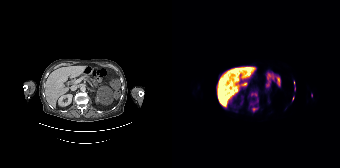
- Two-panel axial: CT | PSMA PET, 18F-PSMA tracer
- acquired on Siemens Biograph 64-4R TruePoint
- PET matrix 168×168, 4.1 mm in-plane voxel size
Findings: Coordinates are pixels of the whole 340×168 image, on the PET (right) panel. (showing 4 of 7 foci) PSMA-avid tumor lesion bounding boxes (x1, y1, x2, y2): x1=251 y1=93 x2=257 y2=96; x1=252 y1=107 x2=257 y2=111. Small PSMA-avid foci (2 to 4 PET voxels across) near (center x, center y): (294, 89); (292, 98).